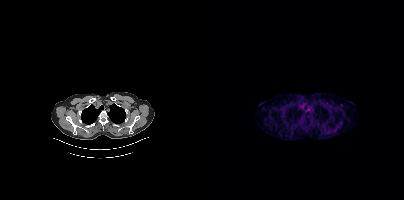
Left: CT. Right: PSMA PET, same axial level, 68Ga-PSMA tracer. Acquired on Siemens Biograph mCT Flow 20. Slice 316 of 409. Negative for PSMA-avid disease on this slice.